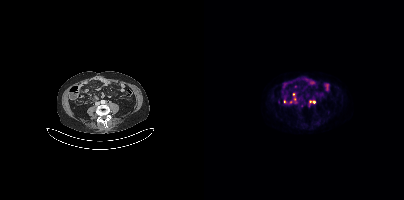
Coordinates are pixels of the whole 404×200 image, on the PET (right) panel. (showing 4 of 6 foci) Small PSMA-avid foci (2 to 4 PET voxels across) near (center x, center y): (314, 102) | (284, 101) | (290, 101) | (310, 101). Paired axial CT (left) and PSMA PET (right), [18F]PSMA-1007 tracer. PET matrix 200×200, 4.1 mm in-plane voxel size.